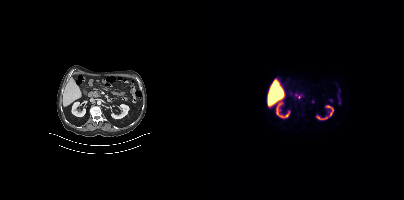
No tumor lesions annotated on this slice. Paired axial CT (left) and PSMA PET (right), 18F tracer. PET matrix 200×200, 4.1 mm in-plane voxel size.